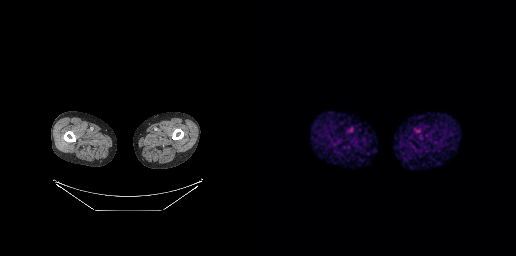
{"modality":"PSMA PET/CT","view":"axial","tracer":"18F-PSMA","image_size":[516,256],"boxes_on":"pet_panel","coord_format":"x0,y0,x1,y1","psma_avid_lesions":false}